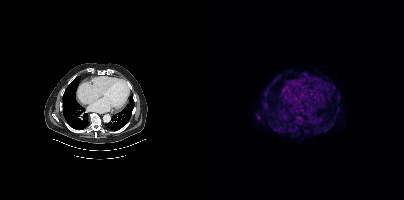
{"modality":"PSMA PET/CT","view":"axial","tracer":"[18F]PSMA-1007","image_size":[404,200],"boxes_on":"pet_panel","coord_format":"x0,y0,x1,y1","partial":true,"lesion_bboxes":[],"small_foci_centers":[[299,117]]}